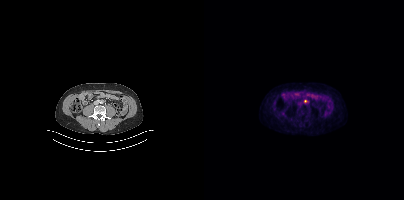
{"modality":"PSMA PET/CT","view":"axial","tracer":"18F","image_size":[404,200],"boxes_on":"pet_panel","coord_format":"x0,y0,x1,y1","lesion_bboxes":[],"small_foci_centers":[[305,101]]}